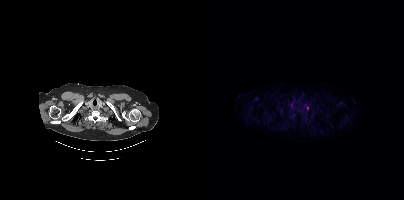
- Two-panel axial: CT | PSMA PET, 18F-PSMA tracer
- PET matrix 200×200, 4.1 mm in-plane voxel size
Findings: Coordinates are pixels of the whole 404×200 image, on the PET (right) panel. Small PSMA-avid focus (2 to 4 PET voxels across) near (center x, center y): (307, 108).